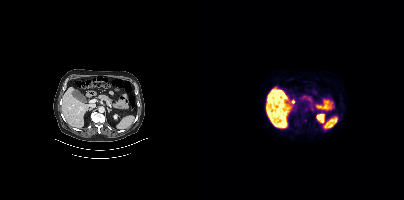
Left: CT. Right: PSMA PET, same axial level, [18F]PSMA-1007 tracer. Slice 235 of 450. Only PSMA-avid lesion pieces thinner than 2 PET voxels on this slice (not listed).